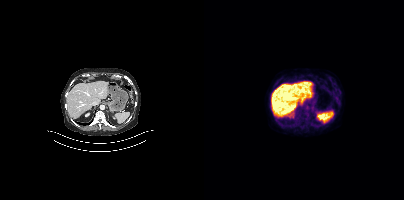
Negative for PSMA-avid disease on this slice.